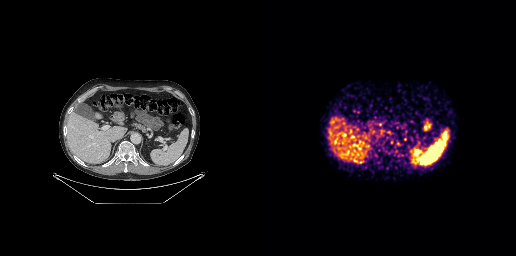
modality: PSMA PET/CT | tracer: [68Ga]Ga-PSMA-11 | view: axial
Coordinates are pixels of the whole 516×256 image, on the PET (right) panel. PSMA-avid tumor lesion bounding box (x0,y0,x1,y1): [417,151,423,157].